Technique: Paired axial CT (left) and PSMA PET (right), 18F tracer. PET matrix 200×200, 4.1 mm in-plane voxel size.
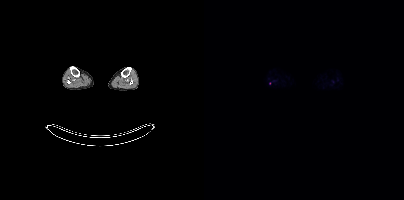
Findings: Only PSMA-avid lesion pieces thinner than 2 PET voxels on this slice (not listed).